modality: PSMA PET/CT | tracer: 18F-PSMA | view: axial | PET matrix: 256×256
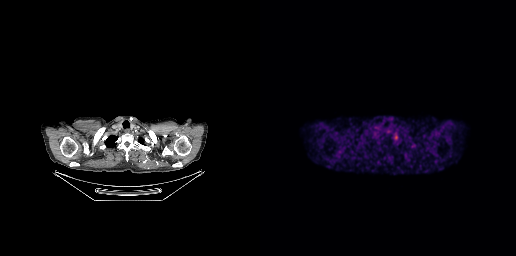
Coordinates are pixels of the whole 516×256 image, on the PET (right) panel. Small PSMA-avid focus (2 to 4 PET voxels across) near (center x, center y): (395, 137).